Paired axial CT (left) and PSMA PET (right), 18F-PSMA tracer. Acquired on Siemens Biograph mCT Flow 20. Slice position z = -753 mm.
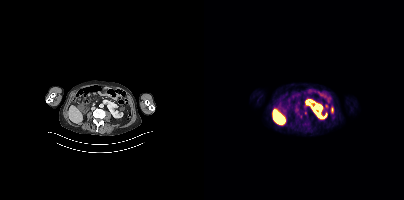
Coordinates are pixels of the whole 404×200 image, on the PET (right) panel. PSMA-avid tumor lesion bounding box (x1, y1, x2, y2): x1=331 y1=107 x2=333 y2=112.